- Left: CT. Right: PSMA PET, same axial level, 18F-PSMA tracer
- acquired on Siemens Biograph mCT Flow 20
- slice position z = -1149 mm
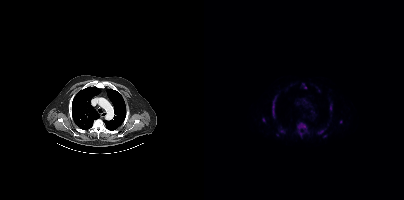
Findings: Coordinates are pixels of the whole 404×200 image, on the PET (right) panel. PSMA-avid tumor lesion bounding boxes (x0, y0)-(x1, y1): (297, 122)-(306, 136) | (272, 96)-(276, 117) | (318, 130)-(323, 133) | (280, 130)-(284, 132). Small PSMA-avid foci (2 to 4 PET voxels across) near (center x, center y): (263, 119) | (330, 108) | (305, 87) | (340, 121) | (330, 104) | (277, 134) | (324, 135).